modality: PSMA PET/CT | tracer: 18F | view: axial
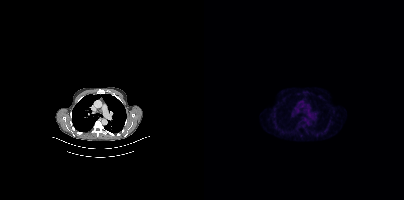
This slice has no annotated PSMA-avid lesion.